Left: CT. Right: PSMA PET, same axial level, 18F tracer. Slice 54 of 299.
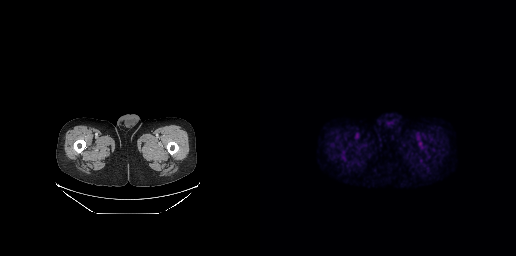
Negative for PSMA-avid disease on this slice.